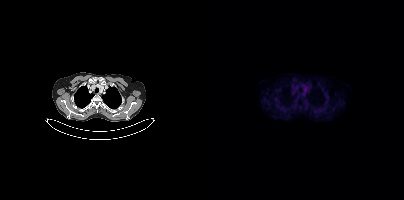
Left: CT. Right: PSMA PET, same axial level, [18F]PSMA-1007 tracer. Slice 317 of 413. PET matrix 200×200, 4.1 mm in-plane voxel size. Negative for PSMA-avid disease on this slice.